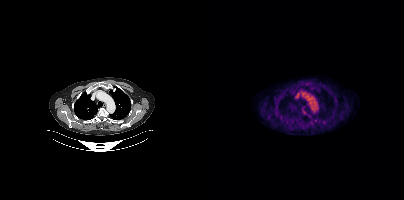
This slice has no annotated PSMA-avid lesion. Paired axial CT (left) and PSMA PET (right), [18F]PSMA-1007 tracer. Slice position z = -286 mm.